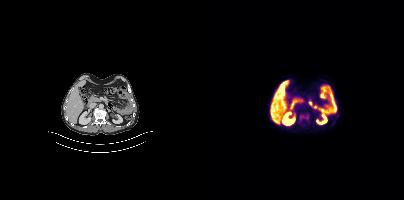
Findings: This slice has no annotated PSMA-avid lesion.
Technique: Left: CT. Right: PSMA PET, same axial level, 18F-PSMA tracer. slice position z = -506 mm.